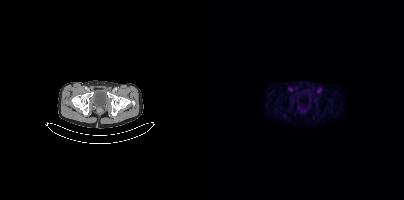
Negative for PSMA-avid disease on this slice.